modality: PSMA PET/CT | tracer: 18F-PSMA | view: axial | PET matrix: 200×200
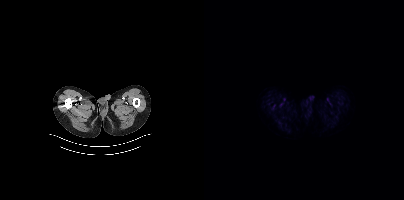
No PSMA-avid tumor lesions on this slice.